- Left: CT. Right: PSMA PET, same axial level, [68Ga]Ga-PSMA-11 tracer
- slice 145 of 195
- PET matrix 168×168, 4.1 mm in-plane voxel size
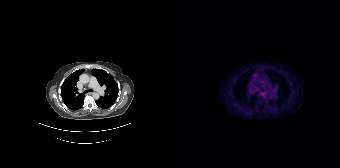
Findings: Coordinates are pixels of the whole 340×168 image, on the PET (right) panel. Small PSMA-avid focus (2 to 4 PET voxels across) near (center x, center y): (261, 93).